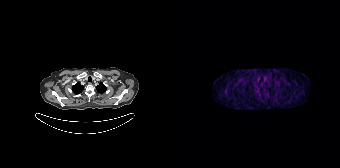
{"modality":"PSMA PET/CT","view":"axial","tracer":"68Ga","image_size":[340,168],"boxes_on":"pet_panel","coord_format":"x0,y0,x1,y1","psma_avid_lesions":false}